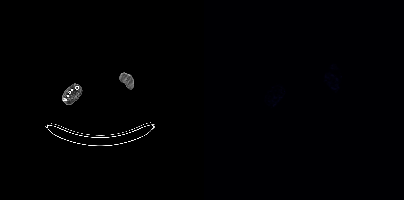
Findings: Negative for PSMA-avid disease on this slice.
- Left: CT. Right: PSMA PET, same axial level, 18F-PSMA tracer
- acquired on Siemens Biograph mCT Flow 20
- slice position z = -1973 mm